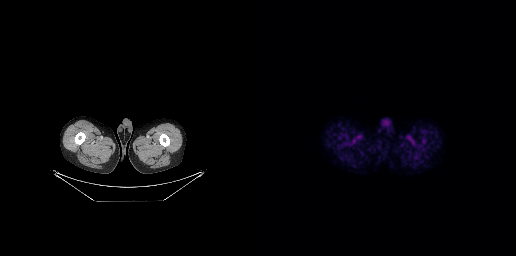
{"modality":"PSMA PET/CT","view":"axial","tracer":"18F-PSMA","image_size":[516,256],"boxes_on":"pet_panel","coord_format":"x0,y0,x1,y1","psma_avid_lesions":false}